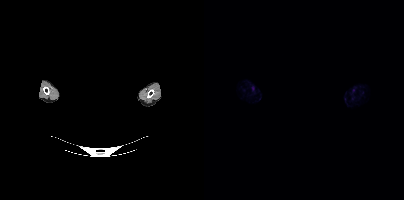
The face region was removed for patient privacy by blanking a rectangle over the head. Left: CT. Right: PSMA PET, same axial level, 18F tracer. Slice 425 of 440. PET matrix 200×200, 4.1 mm in-plane voxel size. No PSMA-avid tumor lesions on this slice.